modality: PSMA PET/CT | tracer: 18F-PSMA | view: axial
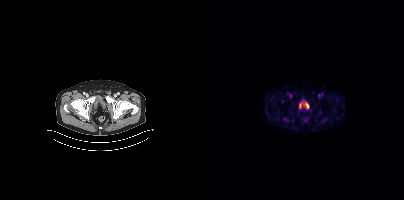
Coordinates are pixels of the whole 404×200 image, on the PET (right) panel. PSMA-avid tumor lesion bounding boxes (x1, y1, x2, y2): x1=283 y1=117 x2=288 y2=121 / x1=322 y1=118 x2=326 y2=122. Small PSMA-avid focus (2 to 4 PET voxels across) near (center x, center y): (282, 101).